Technique: Paired axial CT (left) and PSMA PET (right), 18F-PSMA tracer. PET matrix 200×200, 4.1 mm in-plane voxel size.
Note: De-identified by setting a box covering the face to black before release.
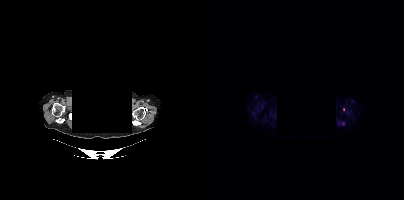
Findings: Coordinates are pixels of the whole 404×200 image, on the PET (right) panel. PSMA-avid tumor lesion bounding box (x0,y0,x1,y1): [338,120,344,125]. Small PSMA-avid focus (2 to 4 PET voxels across) near (center x, center y): (343, 109).